modality: PSMA PET/CT | tracer: 68Ga | view: axial | PET matrix: 256×256
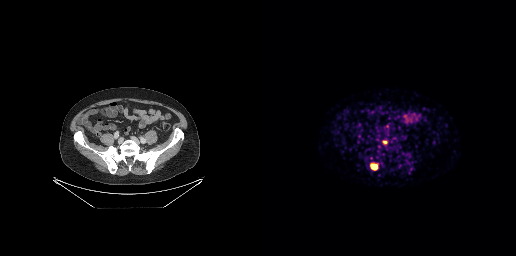
Coordinates are pixels of the whole 516×256 image, on the PET (right) panel. PSMA-avid tumor lesion bounding box (x1, y1, x2, y2): x1=370 y1=164 x2=377 y2=169. Small PSMA-avid focus (2 to 4 PET voxels across) near (center x, center y): (385, 142).